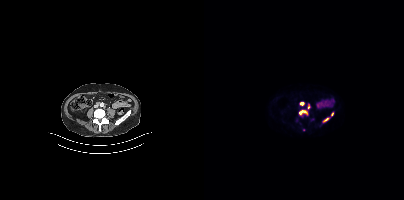
Two-panel axial: CT | PSMA PET, 18F-PSMA tracer. Acquired on Siemens Biograph mCT Flow 20. PET matrix 200×200, 4.1 mm in-plane voxel size.
Coordinates are pixels of the whole 404×200 image, on the PET (right) panel. PSMA-avid tumor lesion bounding boxes:
| # | x0 | y0 | x1 | y1 |
|---|---|---|---|---|
| 1 | 299 | 110 | 307 | 114 |
| 2 | 323 | 118 | 329 | 122 |
| 3 | 300 | 102 | 304 | 105 |
Small PSMA-avid foci (2 to 4 PET voxels across) near (center x, center y): (332, 113); (308, 107).